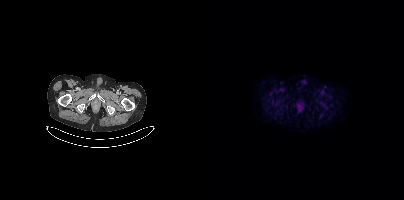
This slice has no annotated PSMA-avid lesion.